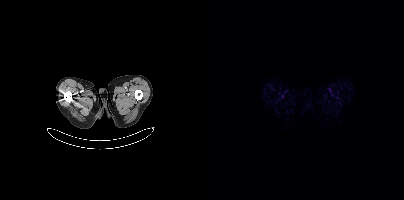
- Paired axial CT (left) and PSMA PET (right), 18F tracer
- slice 10 of 429
- PET matrix 200×200, 4.1 mm in-plane voxel size
Findings: No PSMA-avid tumor lesions on this slice.